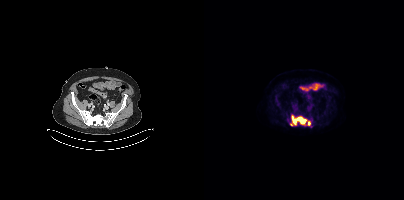
Coordinates are pixels of the whole 404×200 image, on the PET (right) panel. PSMA-avid tumor lesion bounding box (x0, y0)-(x1, y1): (290, 115)-(310, 125).